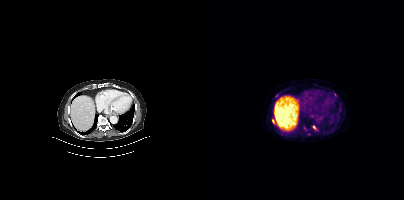
{"modality":"PSMA PET/CT","view":"axial","tracer":"18F","image_size":[404,200],"boxes_on":"pet_panel","coord_format":"x0,y0,x1,y1","partial":true,"lesion_bboxes":[],"small_foci_centers":[[276,95],[314,127],[273,122],[304,127]]}